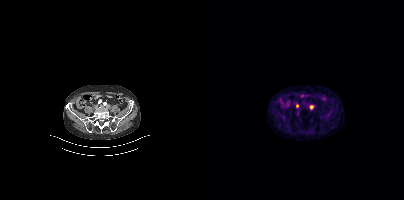
Technique: Paired axial CT (left) and PSMA PET (right), 68Ga-PSMA tracer. acquired on Siemens Biograph mCT Flow 20. PET matrix 200×200, 4.1 mm in-plane voxel size.
Findings: Coordinates are pixels of the whole 404×200 image, on the PET (right) panel. Small PSMA-avid foci (2 to 4 PET voxels across) near (center x, center y): (297, 106) | (311, 107).